Left: CT. Right: PSMA PET, same axial level, [18F]PSMA-1007 tracer. Slice 28 of 427. PET matrix 200×200, 4.1 mm in-plane voxel size.
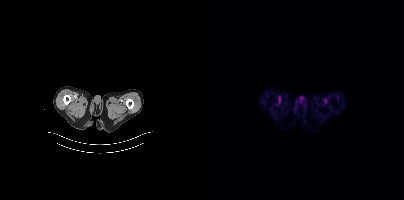
This slice has no annotated PSMA-avid lesion.